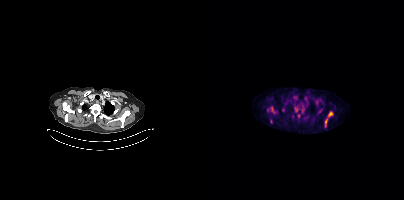
{"modality":"PSMA PET/CT","view":"axial","tracer":"18F","image_size":[404,200],"boxes_on":"pet_panel","coord_format":"x0,y0,x1,y1","partial":true,"lesion_bboxes":[[325,111,333,126],[271,106,273,111]],"small_foci_centers":[[296,109]]}